- Left: CT. Right: PSMA PET, same axial level, [18F]PSMA-1007 tracer
- PET matrix 200×200, 4.1 mm in-plane voxel size
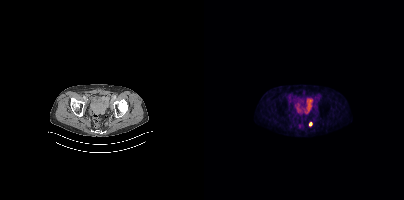
Findings: Coordinates are pixels of the whole 404×200 image, on the PET (right) panel. Small PSMA-avid focus (2 to 4 PET voxels across) near (center x, center y): (310, 123).